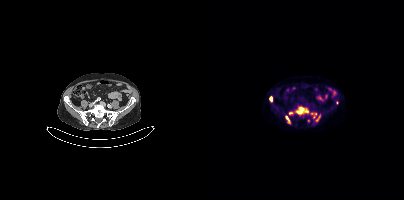
- Two-panel axial: CT | PSMA PET, 18F-PSMA tracer
Findings: Coordinates are pixels of the whole 404×200 image, on the PET (right) panel. (showing 9 of 10 foci) PSMA-avid tumor lesion bounding boxes (x0,y0,x1,y1): [295,106,308,114], [285,116,290,123], [269,96,272,101], [316,115,320,121]. Small PSMA-avid foci (2 to 4 PET voxels across) near (center x, center y): (290, 113), (337, 102), (311, 113), (315, 113), (313, 116).